Technique: Left: CT. Right: PSMA PET, same axial level, 18F tracer. slice position z = -1380 mm. PET matrix 200×200, 4.1 mm in-plane voxel size.
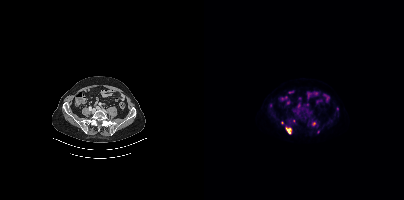
Findings: Coordinates are pixels of the whole 404×200 image, on the PET (right) panel. (showing 3 of 4 foci) PSMA-avid tumor lesion bounding box (x0, y0)-(x1, y1): (286, 128)-(290, 133). Small PSMA-avid foci (2 to 4 PET voxels across) near (center x, center y): (313, 123) / (337, 108).